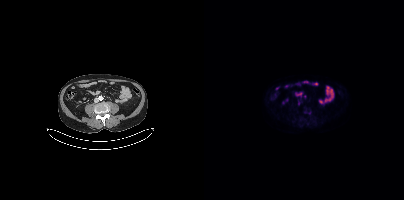
{"modality":"PSMA PET/CT","view":"axial","tracer":"18F-PSMA","image_size":[404,200],"boxes_on":"pet_panel","coord_format":"x0,y0,x1,y1","lesion_bboxes":[],"small_foci_centers":[[305,96],[298,103]]}